- Left: CT. Right: PSMA PET, same axial level, [18F]PSMA-1007 tracer
- acquired on Siemens Biograph mCT Flow 20
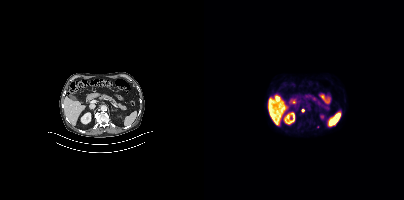
Findings: Coordinates are pixels of the whole 404×200 image, on the PET (right) panel. Small PSMA-avid focus (2 to 4 PET voxels across) near (center x, center y): (302, 110).